- Left: CT. Right: PSMA PET, same axial level, 68Ga tracer
- acquired on Siemens Biograph 64-4R TruePoint
- slice 49 of 195
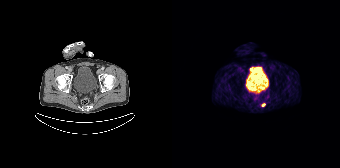
Findings: Coordinates are pixels of the whole 340×168 image, on the PET (right) panel. PSMA-avid tumor lesion bounding box (x0, y0)-(x1, y1): (261, 103)-(265, 106).